Paired axial CT (left) and PSMA PET (right), [18F]PSMA-1007 tracer. Acquired on Siemens Biograph mCT Flow 20. PET matrix 200×200, 4.1 mm in-plane voxel size.
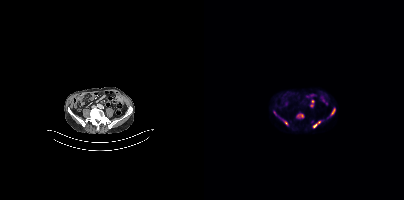
Coordinates are pixels of the whole 404×200 image, on the PET (right) panel. (showing 5 of 6 foci) PSMA-avid tumor lesion bounding boxes (x1, y1, x2, y2): x1=312 y1=120 x2=321 y2=128 | x1=330 y1=108 x2=335 y2=116 | x1=297 y1=114 x2=303 y2=117 | x1=282 y1=119 x2=287 y2=124 | x1=274 y1=111 x2=276 y2=115.